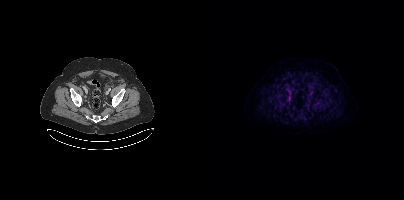
{"modality":"PSMA PET/CT","view":"axial","tracer":"[18F]PSMA-1007","image_size":[404,200],"boxes_on":"pet_panel","coord_format":"x0,y0,x1,y1","partial":true,"lesion_bboxes":[]}